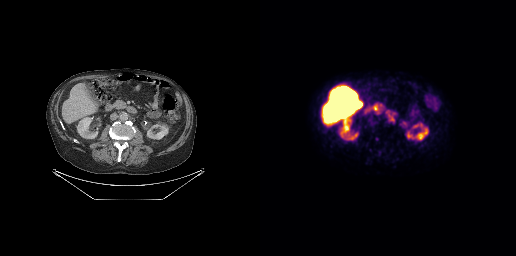
- Left: CT. Right: PSMA PET, same axial level, [18F]PSMA-1007 tracer
- slice 138 of 299
Findings: Coordinates are pixels of the whole 516×256 image, on the PET (right) panel. PSMA-avid tumor lesion bounding box (x0, y0)-(x1, y1): (389, 114)-(394, 120).